Two-panel axial: CT | PSMA PET, 18F tracer. Acquired on Siemens Biograph mCT Flow 20. PET matrix 200×200, 4.1 mm in-plane voxel size.
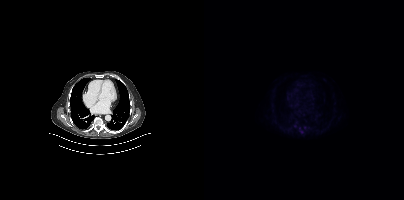
Coordinates are pixels of the whole 404×200 image, on the PET (right) panel. (showing 2 of 4 foci) PSMA-avid tumor lesion bounding box (x1, y1, x2, y2): x1=299 y1=128 x2=304 y2=133. Small PSMA-avid focus (2 to 4 PET voxels across) near (center x, center y): (304, 127).